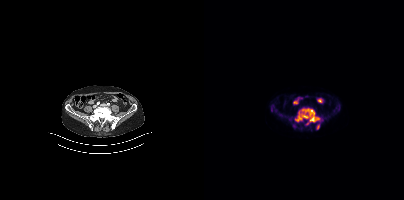
Paired axial CT (left) and PSMA PET (right), [18F]PSMA-1007 tracer. Acquired on Siemens Biograph mCT Flow 20. Slice position z = -1435 mm. PET matrix 200×200, 4.1 mm in-plane voxel size.
Coordinates are pixels of the whole 404×200 image, on the PET (right) panel. PSMA-avid tumor lesion bounding boxes:
| # | x0 | y0 | x1 | y1 |
|---|---|---|---|---|
| 1 | 295 | 108 | 320 | 124 |
| 2 | 316 | 124 | 319 | 129 |
Small PSMA-avid foci (2 to 4 PET voxels across) near (center x, center y): (294, 125); (338, 104).